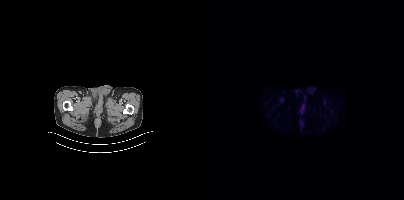
Negative for PSMA-avid disease on this slice.